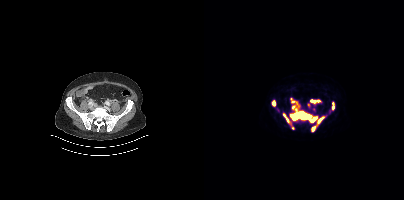
Coordinates are pixels of the whole 404×200 image, on the PET (right) panel. PSMA-avid tumor lesion bounding boxes (x0,y0,x1,y1): [290,98,324,131] [310,99,320,103] [283,113,289,123] [272,100,275,106] [332,102,334,109]. Small PSMA-avid foci (2 to 4 PET voxels across) near (center x, center y): (293, 128) (308, 104).